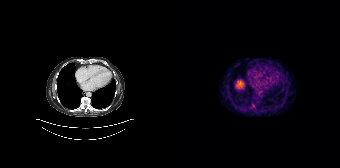
- Left: CT. Right: PSMA PET, same axial level, [68Ga]Ga-PSMA-11 tracer
- acquired on Siemens Biograph 64-4R TruePoint
- slice 106 of 165
Findings: Coordinates are pixels of the whole 340×168 image, on the PET (right) panel. Small PSMA-avid focus (2 to 4 PET voxels across) near (center x, center y): (253, 105).